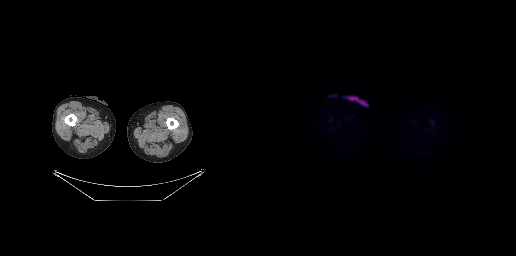
Paired axial CT (left) and PSMA PET (right), 18F tracer. Acquired on GE Discovery 690. PET matrix 256×256, 2.7 mm in-plane voxel size. This slice has no annotated PSMA-avid lesion.